- Left: CT. Right: PSMA PET, same axial level, 18F tracer
- slice position z = -790 mm
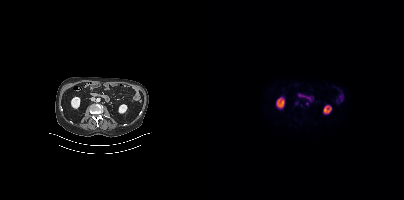
Findings: Coordinates are pixels of the whole 404×200 image, on the PET (right) panel. (showing 1 of 2 foci) Small PSMA-avid focus (2 to 4 PET voxels across) near (center x, center y): (296, 103).